Technique: Left: CT. Right: PSMA PET, same axial level, [18F]PSMA-1007 tracer. slice position z = -910 mm. PET matrix 200×200, 4.1 mm in-plane voxel size.
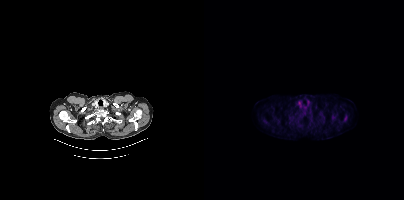
Findings: Coordinates are pixels of the whole 404×200 image, on the PET (right) panel. PSMA-avid tumor lesion bounding box (x0,y0,x1,y1): [344,115,347,121]. Small PSMA-avid focus (2 to 4 PET voxels across) near (center x, center y): (333, 117).